- Paired axial CT (left) and PSMA PET (right), 18F tracer
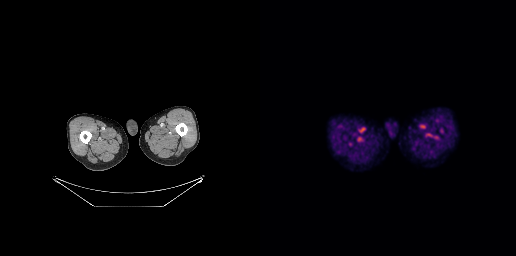
Findings: Negative for PSMA-avid disease on this slice.